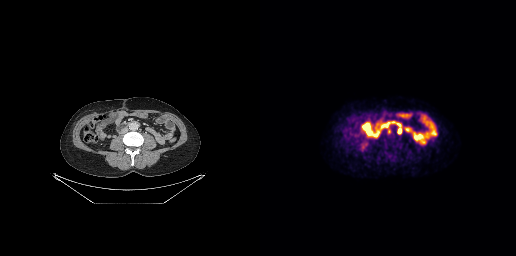
Two-panel axial: CT | PSMA PET, [18F]PSMA-1007 tracer. Coordinates are pixels of the whole 516×256 image, on the PET (right) panel. PSMA-avid tumor lesion bounding boxes (x0, y0)-(x1, y1): (397, 127)-(401, 134); (388, 128)-(390, 133).